- Two-panel axial: CT | PSMA PET, [18F]PSMA-1007 tracer
- acquired on Siemens Biograph mCT Flow 20
- slice position z = -1468 mm
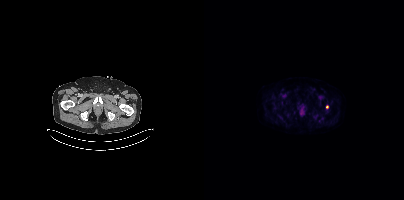
Findings: Coordinates are pixels of the whole 404×200 image, on the PET (right) panel. Small PSMA-avid focus (2 to 4 PET voxels across) near (center x, center y): (327, 107).